Left: CT. Right: PSMA PET, same axial level, 68Ga-PSMA tracer. Slice position z = -370 mm. PET matrix 256×256, 2.7 mm in-plane voxel size.
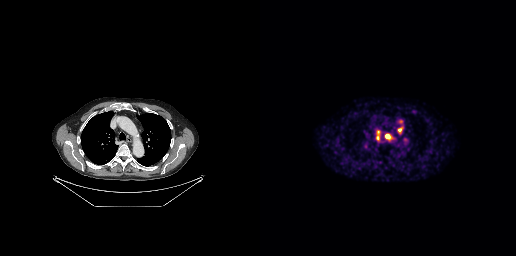
Coordinates are pixels of the whole 516×256 image, on the PET (right) panel. PSMA-avid tumor lesion bounding boxes:
| # | x0 | y0 | x1 | y1 |
|---|---|---|---|---|
| 1 | 376 | 130 | 379 | 139 |
| 2 | 398 | 128 | 402 | 133 |
| 3 | 385 | 134 | 389 | 138 |